Paired axial CT (left) and PSMA PET (right), [18F]PSMA-1007 tracer. PET matrix 200×200, 4.1 mm in-plane voxel size. An anonymization step blacked out a rectangle over the head in this scan.
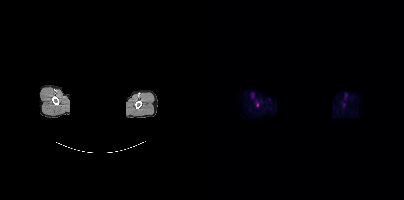
Only PSMA-avid lesion pieces thinner than 2 PET voxels on this slice (not listed).